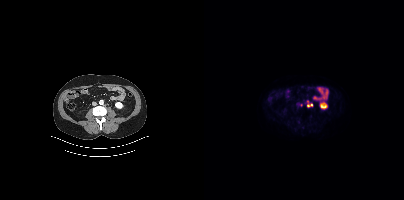
Findings: Coordinates are pixels of the whole 404×200 image, on the PET (right) panel. (showing 1 of 2 foci) PSMA-avid tumor lesion bounding box (x0, y0)-(x1, y1): (307, 101)-(312, 107).
Technique: Paired axial CT (left) and PSMA PET (right), [18F]PSMA-1007 tracer. acquired on Siemens Biograph mCT Flow 20. PET matrix 200×200, 4.1 mm in-plane voxel size.